- Two-panel axial: CT | PSMA PET, [18F]PSMA-1007 tracer
- acquired on Siemens Biograph mCT Flow 20
- PET matrix 200×200, 4.1 mm in-plane voxel size
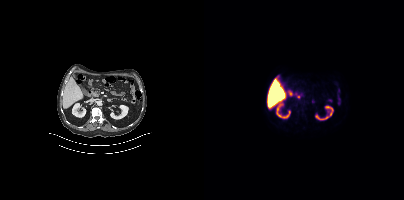
Findings: No tumor lesions annotated on this slice.